- Two-panel axial: CT | PSMA PET, 18F-PSMA tracer
- acquired on Siemens Biograph 64-4R TruePoint
- PET matrix 168×168, 4.1 mm in-plane voxel size
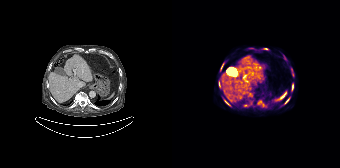
Findings: Coordinates are pixels of the whole 340×168 image, on the PET (right) panel. (showing 9 of 14 foci) PSMA-avid tumor lesion bounding boxes (x1, y1, x2, y2): x1=221 y1=63 x2=224 y2=69 | x1=285 y1=98 x2=289 y2=103 | x1=257 y1=101 x2=261 y2=103. Small PSMA-avid foci (2 to 4 PET voxels across) near (center x, center y): (265, 48) | (245, 105) | (219, 85) | (292, 85) | (291, 69) | (227, 103).